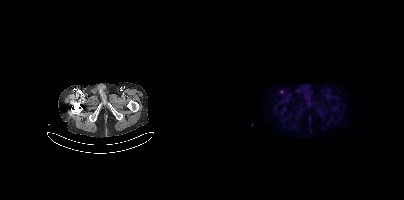
{"modality":"PSMA PET/CT","view":"axial","tracer":"18F-PSMA","image_size":[404,200],"boxes_on":"pet_panel","coord_format":"x0,y0,x1,y1","lesion_bboxes":[],"small_foci_centers":[[281,91]]}